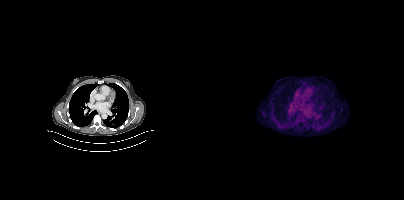
modality: PSMA PET/CT | tracer: 18F-PSMA | view: axial | PET matrix: 200×200
This slice has no annotated PSMA-avid lesion.